- Left: CT. Right: PSMA PET, same axial level, 18F-PSMA tracer
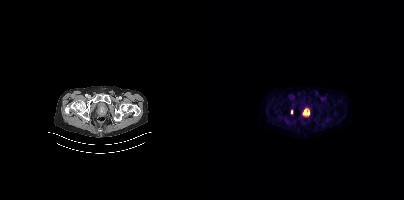
Findings: Coordinates are pixels of the whole 404×200 image, on the PET (right) panel. PSMA-avid tumor lesion bounding box (x0,y0,x1,y1): [303,109,309,116]. Small PSMA-avid focus (2 to 4 PET voxels across) near (center x, center y): (291, 111).